Left: CT. Right: PSMA PET, same axial level, 18F tracer. Slice 210 of 263.
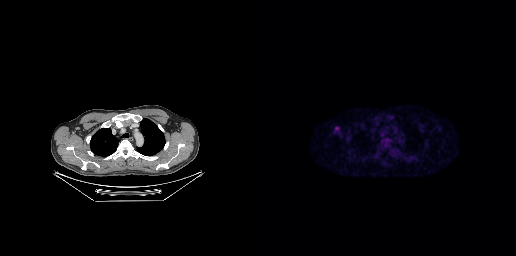
Coordinates are pixels of the whole 516×256 image, on the PET (right) panel. PSMA-avid tumor lesion bounding box (x0, y0)-(x1, y1): (335, 126)-(339, 130).